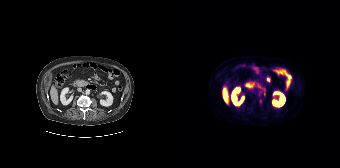
Two-panel axial: CT | PSMA PET, 18F tracer. Acquired on Siemens Biograph 64-4R TruePoint. PET matrix 168×168, 4.1 mm in-plane voxel size. Coordinates are pixels of the whole 340×168 image, on the PET (right) panel. Small PSMA-avid focus (2 to 4 PET voxels across) near (center x, center y): (260, 100).